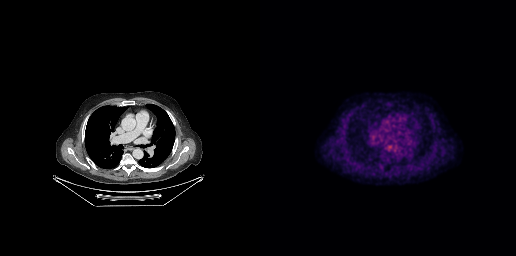
Technique: Two-panel axial: CT | PSMA PET, [18F]PSMA-1007 tracer. acquired on GE Discovery 690.
Findings: Negative for PSMA-avid disease on this slice.